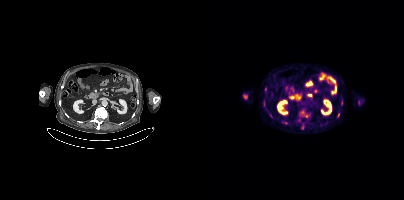
Coordinates are pixels of the whole 404×200 image, on the PET (right) panel. (showing 7 of 9 foci) PSMA-avid tumor lesion bounding boxes (x0, y0)-(x1, y1): (301, 124)-(304, 129); (341, 100)-(342, 104). Small PSMA-avid foci (2 to 4 PET voxels across) near (center x, center y): (283, 122); (338, 114); (270, 115); (265, 89); (306, 116).